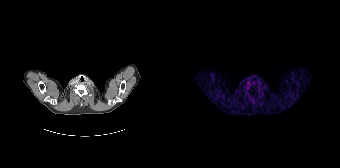
Two-panel axial: CT | PSMA PET, [68Ga]Ga-PSMA-11 tracer. Slice 165 of 195. Negative for PSMA-avid disease on this slice.